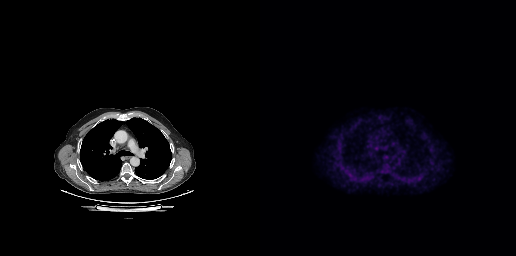
{"image_size":[516,256],"boxes_on":"pet_panel","coord_format":"x0,y0,x1,y1","psma_avid_lesions":false,"modality":"PSMA PET/CT","view":"axial","tracer":"18F-PSMA"}